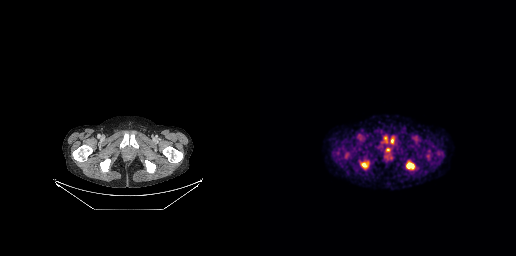
- Two-panel axial: CT | PSMA PET, [18F]PSMA-1007 tracer
- slice 42 of 263
Findings: Coordinates are pixels of the whole 516×256 image, on the PET (right) panel. PSMA-avid tumor lesion bounding boxes (x1, y1, x2, y2): x1=360 y1=161 x2=368 y2=168; x1=385 y1=147 x2=391 y2=153; x1=407 y1=163 x2=413 y2=167; x1=390 y1=136 x2=394 y2=142; x1=385 y1=135 x2=387 y2=141.